Technique: Paired axial CT (left) and PSMA PET (right), [18F]PSMA-1007 tracer. PET matrix 200×200, 4.1 mm in-plane voxel size.
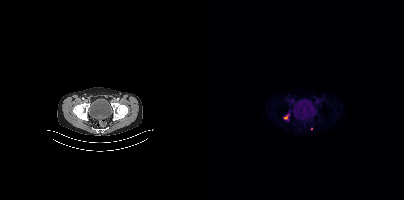
Findings: Coordinates are pixels of the whole 404×200 image, on the PET (right) panel. Small PSMA-avid foci (2 to 4 PET voxels across) near (center x, center y): (285, 117) / (311, 128).